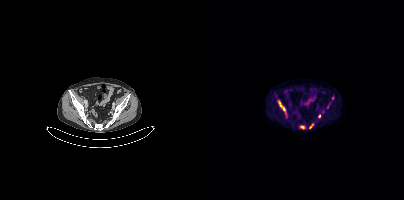
modality: PSMA PET/CT | tracer: 18F-PSMA | view: axial | PET matrix: 200×200
Coordinates are pixels of the whole 404×200 image, on the PET (right) panel. PSMA-avid tumor lesion bounding boxes (x1, y1, x2, y2): x1=277 y1=100 x2=286 y2=114; x1=300 y1=126 x2=304 y2=128; x1=309 y1=124 x2=313 y2=128. Small PSMA-avid foci (2 to 4 PET voxels across) near (center x, center y): (332, 98); (319, 116); (327, 107).